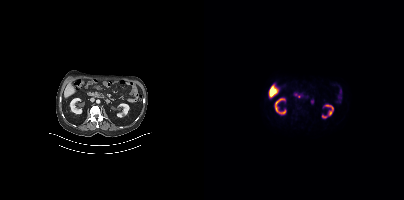
No tumor lesions annotated on this slice.